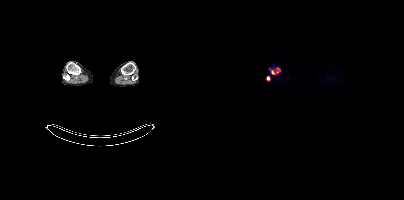
Two-panel axial: CT | PSMA PET, 18F-PSMA tracer. PET matrix 200×200, 4.1 mm in-plane voxel size. Coordinates are pixels of the whole 404×200 image, on the PET (right) panel. PSMA-avid tumor lesion bounding boxes (x0, y0)-(x1, y1): (276, 67)-(280, 72) / (267, 76)-(269, 80). Small PSMA-avid focus (2 to 4 PET voxels across) near (center x, center y): (273, 71).